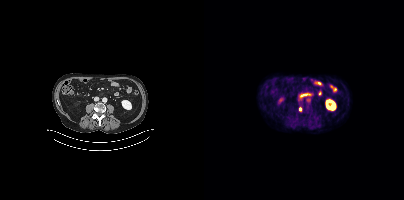
Two-panel axial: CT | PSMA PET, [18F]PSMA-1007 tracer. Slice position z = -596 mm. PET matrix 200×200, 4.1 mm in-plane voxel size. Coordinates are pixels of the whole 404×200 image, on the PET (right) panel. PSMA-avid tumor lesion bounding box (x1, y1, x2, y2): x1=299 y1=107 x2=302 y2=111.